Paired axial CT (left) and PSMA PET (right), [68Ga]Ga-PSMA-11 tracer. Acquired on Siemens Biograph 64-4R TruePoint. Slice position z = -854 mm. PET matrix 168×168, 4.1 mm in-plane voxel size.
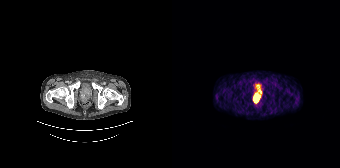
Coordinates are pixels of the whole 340×168 image, on the PET (right) panel. PSMA-avid tumor lesion bounding boxes (partial; 1 more focus not listed):
| # | x0 | y0 | x1 | y1 |
|---|---|---|---|---|
| 1 | 253 | 93 | 259 | 102 |